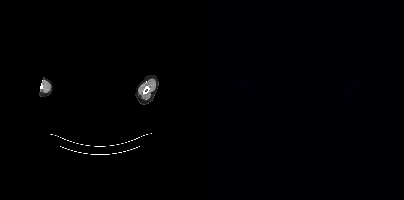
modality: PSMA PET/CT | tracer: 18F-PSMA | view: axial | PET matrix: 200×200 | de-identification: head region blacked out before release
This slice has no annotated PSMA-avid lesion.